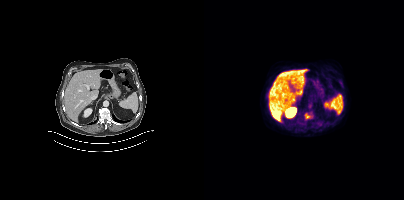
modality: PSMA PET/CT | tracer: 18F-PSMA | view: axial
Coordinates are pixels of the whole 404×200 image, on the PET (right) panel. PSMA-avid tumor lesion bounding box (x1, y1, x2, y2): x1=305 y1=113 x2=310 y2=118.